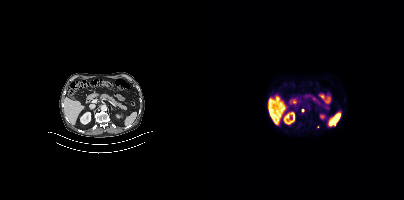
Left: CT. Right: PSMA PET, same axial level, 18F-PSMA tracer. PET matrix 200×200, 4.1 mm in-plane voxel size. Coordinates are pixels of the whole 404×200 image, on the PET (right) panel. (showing 1 of 2 foci) Small PSMA-avid focus (2 to 4 PET voxels across) near (center x, center y): (302, 110).